modality: PSMA PET/CT | tracer: 68Ga | view: axial
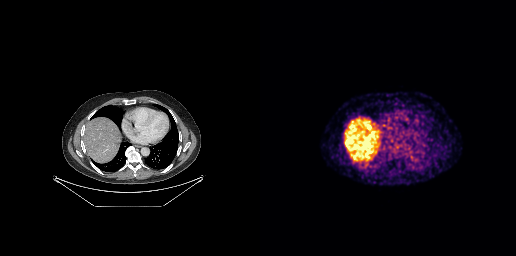
This slice has no annotated PSMA-avid lesion.